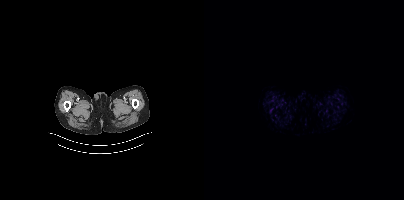
Findings: No PSMA-avid tumor lesions on this slice.
- Two-panel axial: CT | PSMA PET, 18F tracer
- PET matrix 200×200, 4.1 mm in-plane voxel size